modality: PSMA PET/CT | tracer: 18F-PSMA | view: axial | PET matrix: 200×200
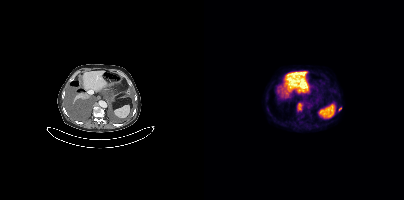
Coordinates are pixels of the whole 404×200 image, on the PET (right) panel. PSMA-avid tumor lesion bounding box (x0, y0)-(x1, y1): (298, 103)-(302, 110). Small PSMA-avid focus (2 to 4 PET voxels across) near (center x, center y): (339, 108).